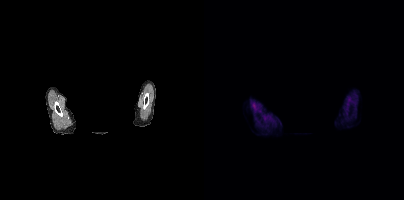
modality: PSMA PET/CT | tracer: [18F]PSMA-1007 | view: axial | PET matrix: 200×200 | redaction: head region blanked (face removed)
Negative for PSMA-avid disease on this slice.